- Two-panel axial: CT | PSMA PET, 18F tracer
- acquired on Siemens Biograph mCT Flow 20
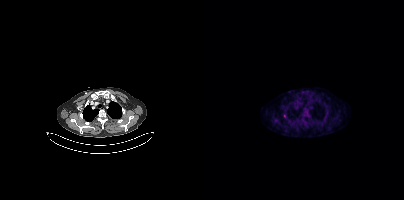
Findings: Coordinates are pixels of the whole 404×200 image, on the PET (right) panel. (showing 1 of 2 foci) Small PSMA-avid focus (2 to 4 PET voxels across) near (center x, center y): (284, 116).